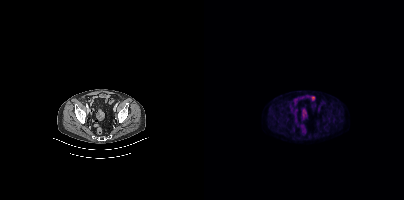
{"modality":"PSMA PET/CT","view":"axial","tracer":"18F-PSMA","image_size":[404,200],"boxes_on":"pet_panel","coord_format":"x0,y0,x1,y1","psma_avid_lesions":false}